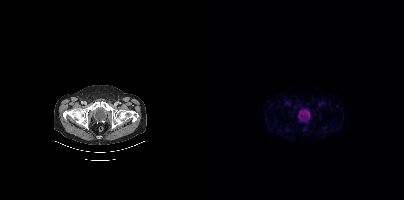
This slice has no annotated PSMA-avid lesion.